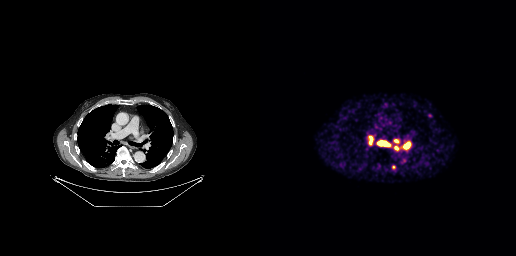
Paired axial CT (left) and PSMA PET (right), 68Ga-PSMA tracer. Acquired on GE Discovery 690. PET matrix 256×256, 2.7 mm in-plane voxel size. Coordinates are pixels of the whole 516×256 image, on the PET (right) panel. PSMA-avid tumor lesion bounding boxes (x0,y0,x1,y1): [377,141,389,146]; [403,141,410,148]; [368,136,373,145]. Small PSMA-avid foci (2 to 4 PET voxels across) near (center x, center y): (396, 148); (396, 141); (393, 167); (430, 115).